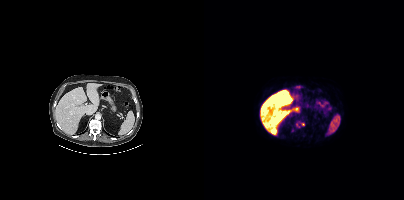
Coordinates are pixels of the whole 404×200 image, on the PET (right) panel. PSMA-avid tumor lesion bounding boxes (x0, y0)-(x1, y1): (299, 122)-(304, 125); (296, 123)-(299, 127). Small PSMA-avid focus (2 to 4 PET voxels across) near (center x, center y): (292, 130).